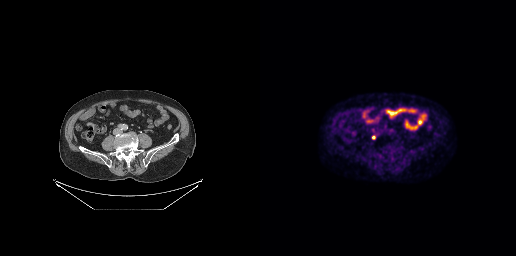
Coordinates are pixels of the whole 516×256 image, on the PET (right) panel. PSMA-avid tumor lesion bounding box (x0, y0)-(x1, y1): (372, 135)-(375, 139).